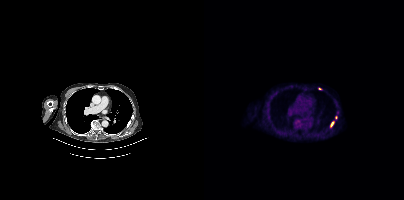
Coordinates are pixels of the whole 404×200 image, on the PET (right) panel. PSMA-avid tumor lesion bounding box (x0,y0,x1,y1): [330,121,334,127]. Small PSMA-avid foci (2 to 4 PET voxels across) near (center x, center y): (336, 117) (319, 88). Two-panel axial: CT | PSMA PET, 18F tracer. PET matrix 200×200, 4.1 mm in-plane voxel size.